- Left: CT. Right: PSMA PET, same axial level, 18F-PSMA tracer
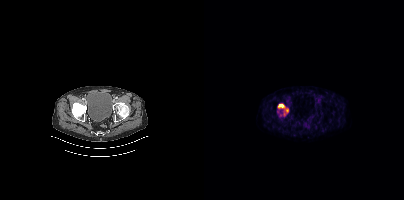
Findings: Coordinates are pixels of the whole 404×200 image, on the PET (right) panel. (showing 1 of 2 foci) PSMA-avid tumor lesion bounding box (x0, y0)-(x1, y1): (277, 104)-(288, 116).